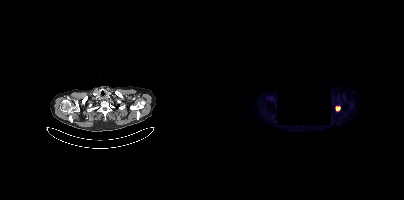
{"modality":"PSMA PET/CT","view":"axial","tracer":"[18F]PSMA-1007","image_size":[404,200],"boxes_on":"pet_panel","coord_format":"x0,y0,x1,y1","lesion_bboxes":[],"small_foci_centers":[[337,108]],"redaction":"privacy mask (black rectangle)"}